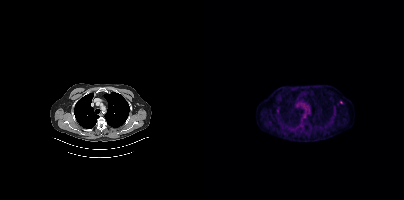
Technique: Paired axial CT (left) and PSMA PET (right), 18F-PSMA tracer. slice position z = -292 mm. PET matrix 200×200, 4.1 mm in-plane voxel size.
Findings: Coordinates are pixels of the whole 404×200 image, on the PET (right) panel. Small PSMA-avid focus (2 to 4 PET voxels across) near (center x, center y): (341, 102).